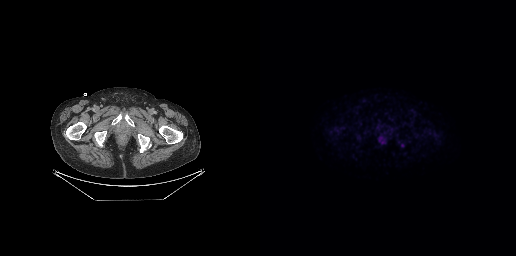
{"modality":"PSMA PET/CT","view":"axial","tracer":"18F-PSMA","image_size":[516,256],"boxes_on":"pet_panel","coord_format":"x0,y0,x1,y1","lesion_bboxes":[],"small_foci_centers":[[402,145]]}